Left: CT. Right: PSMA PET, same axial level, [18F]PSMA-1007 tracer.
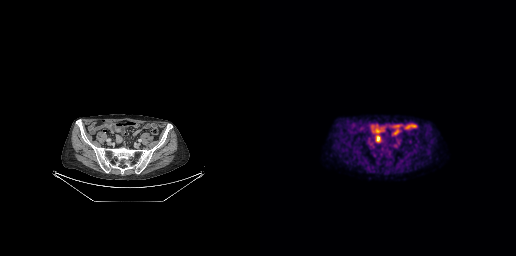
No tumor lesions annotated on this slice.